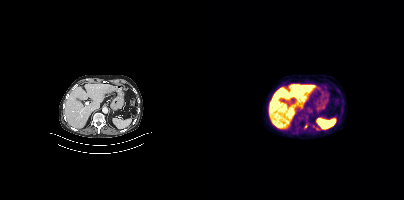
modality: PSMA PET/CT | tracer: 18F | view: axial | PET matrix: 200×200
Coordinates are pixels of the whole 404×200 image, on the PET (right) panel. (showing 1 of 2 foci) Small PSMA-avid focus (2 to 4 PET voxels across) near (center x, center y): (317, 128).